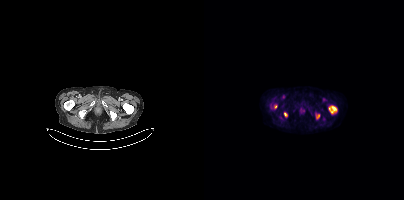
Coordinates are pixels of the whole 404×200 image, on the PET (right) panel. PSMA-avid tumor lesion bounding boxes (x0, y0)-(x1, y1): (329, 106)-(336, 113); (284, 112)-(287, 117); (316, 114)-(319, 118). Small PSMA-avid focus (2 to 4 PET voxels across) near (center x, center y): (275, 106).